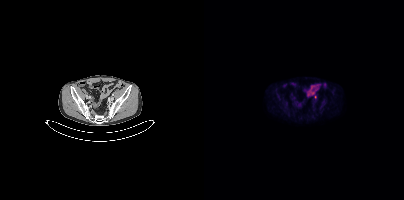
Left: CT. Right: PSMA PET, same axial level, 18F tracer. Acquired on Siemens Biograph mCT Flow 20. Slice position z = -890 mm. Coordinates are pixels of the whole 404×200 image, on the PET (right) panel. Small PSMA-avid focus (2 to 4 PET voxels across) near (center x, center y): (315, 97).